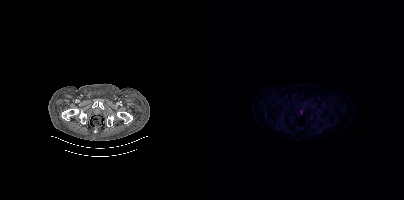
No tumor lesions annotated on this slice.